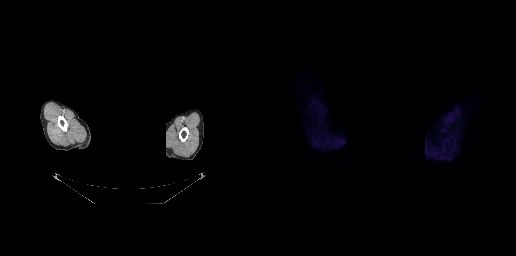
No PSMA-avid tumor lesions on this slice. Privacy masking over the head, with the pixels inside a rectangle set to black. Left: CT. Right: PSMA PET, same axial level, 18F-PSMA tracer. PET matrix 256×256, 2.7 mm in-plane voxel size.